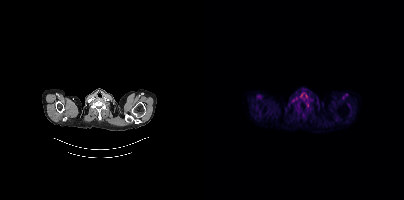
modality: PSMA PET/CT | tracer: 18F-PSMA | view: axial
No tumor lesions annotated on this slice.